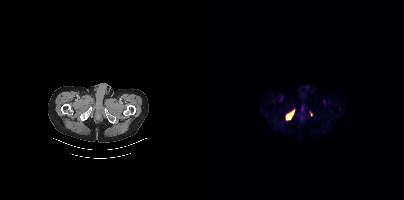
Paired axial CT (left) and PSMA PET (right), 18F tracer. Acquired on Siemens Biograph mCT Flow 20. Slice 45 of 401. Coordinates are pixels of the whole 404×200 image, on the PET (right) panel. PSMA-avid tumor lesion bounding box (x0, y0)-(x1, y1): (286, 109)-(294, 119). Small PSMA-avid focus (2 to 4 PET voxels across) near (center x, center y): (311, 114).